Technique: Paired axial CT (left) and PSMA PET (right), 18F-PSMA tracer. acquired on Siemens Biograph mCT Flow 20. slice position z = -456 mm. PET matrix 200×200, 4.1 mm in-plane voxel size.
Note: Part of this slice was blanked for de-identification.
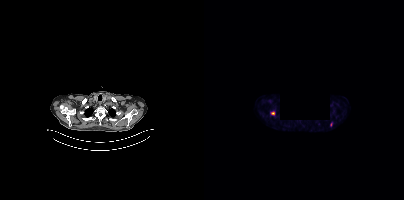
Findings: Coordinates are pixels of the whole 404×200 image, on the PET (right) panel. (showing 2 of 3 foci) PSMA-avid tumor lesion bounding box (x1, y1, x2, y2): x1=271 y1=111 x2=274 y2=115. Small PSMA-avid focus (2 to 4 PET voxels across) near (center x, center y): (331, 124).